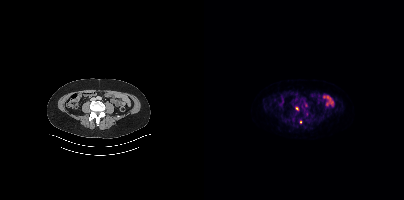
Coordinates are pixels of the whole 404×200 image, on the PET (right) panel. (showing 1 of 4 foci) Small PSMA-avid focus (2 to 4 PET voxels across) near (center x, center y): (296, 108).